Technique: Two-panel axial: CT | PSMA PET, [18F]PSMA-1007 tracer. slice position z = -1196 mm.
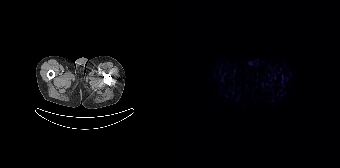
Findings: No PSMA-avid tumor lesions on this slice.